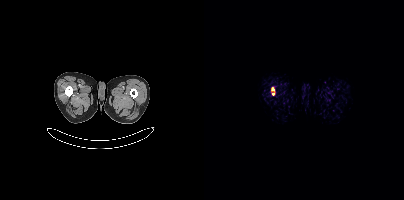
{"modality":"PSMA PET/CT","view":"axial","tracer":"[18F]PSMA-1007","image_size":[404,200],"boxes_on":"pet_panel","coord_format":"x0,y0,x1,y1","lesion_bboxes":[[271,87,274,91]],"small_foci_centers":[[273,93]]}